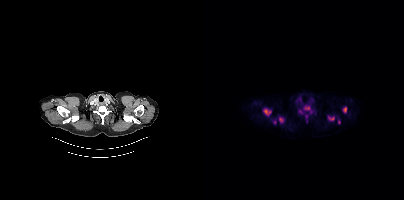
Left: CT. Right: PSMA PET, same axial level, 18F-PSMA tracer. Acquired on Siemens Biograph mCT Flow 20. Coordinates are pixels of the whole 404×200 image, on the PET (right) panel. PSMA-avid tumor lesion bounding boxes (x0,y0,x1,y1): [263,108,271,115]; [304,114,308,122]; [305,107,313,112]; [279,117,283,122]; [343,107,346,112]; [328,117,334,120]. Small PSMA-avid foci (2 to 4 PET voxels across) near (center x, center y): (300, 111); (274, 121); (338, 122).